- Two-panel axial: CT | PSMA PET, 18F tracer
- slice 124 of 427
- PET matrix 200×200, 4.1 mm in-plane voxel size
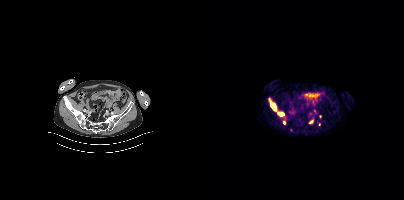
Findings: Coordinates are pixels of the whole 404×200 image, on the PET (right) panel. (showing 3 of 6 foci) PSMA-avid tumor lesion bounding box (x0,y0,x1,y1): [268,98,284,116]. Small PSMA-avid foci (2 to 4 PET voxels across) near (center x, center y): (310, 121); (284, 122).